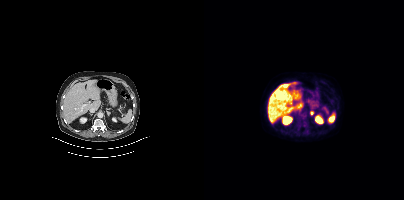
{"modality":"PSMA PET/CT","view":"axial","tracer":"[18F]PSMA-1007","image_size":[404,200],"boxes_on":"pet_panel","coord_format":"x0,y0,x1,y1","lesion_bboxes":[],"small_foci_centers":[[311,112]]}